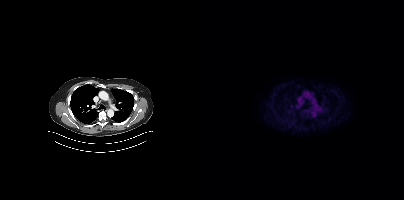
Coordinates are pixels of the whole 404×200 image, on the PET (right) panel. Small PSMA-avid focus (2 to 4 PET voxels across) near (center x, center y): (317, 105). Left: CT. Right: PSMA PET, same axial level, 18F tracer.